modality: PSMA PET/CT | tracer: 68Ga | view: axial
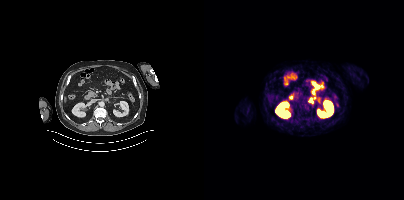
No PSMA-avid tumor lesions on this slice.